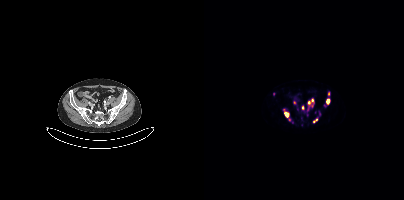
Findings: Coordinates are pixels of the whole 404×200 image, on the PET (right) panel. (showing 11 of 12 foci) PSMA-avid tumor lesion bounding boxes (x1, y1, x2, y2): x1=307 y1=101 x2=313 y2=111 / x1=285 y1=113 x2=289 y2=117 / x1=326 y1=100 x2=329 y2=104 / x1=313 y1=117 x2=317 y2=122. Small PSMA-avid foci (2 to 4 PET voxels across) near (center x, center y): (302, 107) / (328, 93) / (312, 100) / (294, 102) / (319, 114) / (273, 93) / (284, 110).
- Left: CT. Right: PSMA PET, same axial level, 68Ga-PSMA tracer
- PET matrix 200×200, 4.1 mm in-plane voxel size